Technique: Two-panel axial: CT | PSMA PET, 68Ga-PSMA tracer. PET matrix 200×200, 4.1 mm in-plane voxel size.
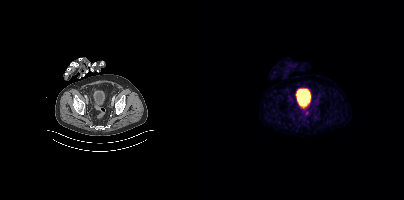
Findings: No PSMA-avid tumor lesions on this slice.